Technique: Paired axial CT (left) and PSMA PET (right), [18F]PSMA-1007 tracer.
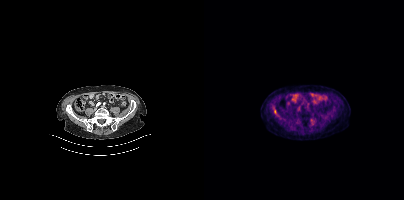
Findings: Coordinates are pixels of the whole 404×200 image, on the PET (right) panel. PSMA-avid tumor lesion bounding box (x1, y1, x2, y2): x1=273 y1=108 x2=276 y2=113.